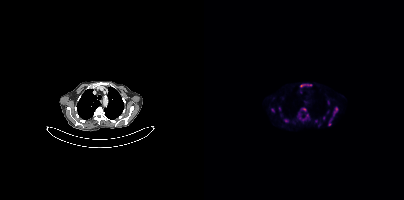
{"image_size":[404,200],"boxes_on":"pet_panel","coord_format":"x0,y0,x1,y1","partial":true,"lesion_bboxes":[[333,107,337,115],[284,119,288,122],[302,108,306,111],[300,84,305,86],[307,84,311,85]],"small_foci_centers":[[329,123],[272,110],[307,115],[323,117]],"modality":"PSMA PET/CT","view":"axial","tracer":"[18F]PSMA-1007"}